Face de-identified by blanking a block of the head. Paired axial CT (left) and PSMA PET (right), 18F tracer. Acquired on Siemens Biograph mCT Flow 20. Slice position z = -898 mm.
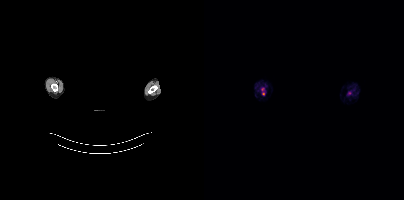
No PSMA-avid tumor lesions on this slice.